modality: PSMA PET/CT | tracer: 18F | view: axial
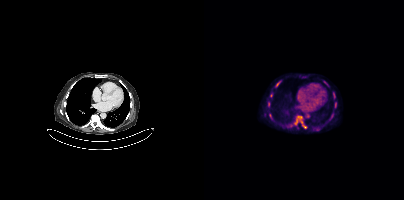
Coordinates are pixels of the whole 404×200 image, on the PET (right) panel. (showing 7 of 9 foci) PSMA-avid tumor lesion bounding boxes (x0, y0)-(x1, y1): (295, 116)-(302, 124) | (276, 82)-(280, 86) | (302, 125)-(306, 128) | (333, 93)-(335, 97) | (335, 103)-(336, 107). Small PSMA-avid foci (2 to 4 PET voxels across) near (center x, center y): (271, 95) | (301, 122).